Paired axial CT (left) and PSMA PET (right), 18F tracer. Slice position z = -1492 mm. PET matrix 200×200, 4.1 mm in-plane voxel size.
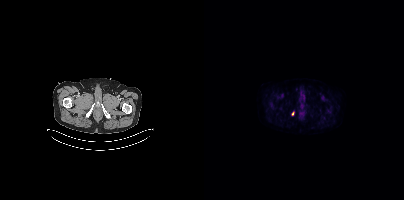
Coordinates are pixels of the whole 404×200 image, on the PET (right) panel. Small PSMA-avid focus (2 to 4 PET voxels across) near (center x, center y): (292, 113).